Technique: Left: CT. Right: PSMA PET, same axial level, 18F tracer. slice position z = -588 mm. PET matrix 200×200, 4.1 mm in-plane voxel size.
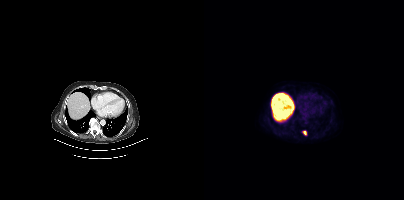
Findings: Coordinates are pixels of the whole 404×200 image, on the PET (right) panel. PSMA-avid tumor lesion bounding box (x0,y0,x1,y1): [302,130,306,135].